Two-panel axial: CT | PSMA PET, 18F tracer.
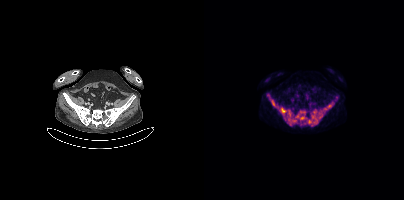
Coordinates are pixels of the whole 404×200 image, on the PET (right) panel. (showing 5 of 6 foci) PSMA-avid tumor lesion bounding boxes (x1, y1, x2, y2): x1=285 y1=114 x2=320 y2=126 | x1=271 y1=100 x2=278 y2=107. Small PSMA-avid foci (2 to 4 PET voxels across) near (center x, center y): (283, 110) | (329, 106) | (304, 123).